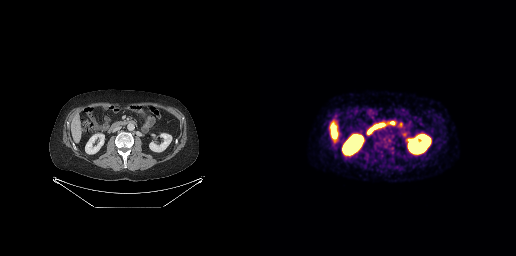
Left: CT. Right: PSMA PET, same axial level, [18F]PSMA-1007 tracer. Slice position z = -673 mm. PET matrix 256×256, 2.7 mm in-plane voxel size. No PSMA-avid tumor lesions on this slice.